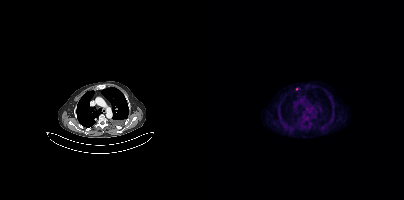
Left: CT. Right: PSMA PET, same axial level, 18F-PSMA tracer. Slice 310 of 425. Coordinates are pixels of the whole 404×200 image, on the PET (right) panel. Small PSMA-avid focus (2 to 4 PET voxels across) near (center x, center y): (296, 89).